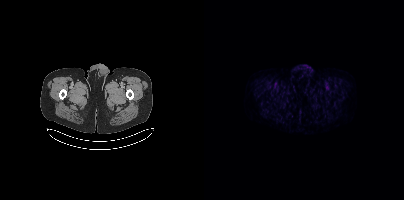
Left: CT. Right: PSMA PET, same axial level, 18F tracer. Acquired on Siemens Biograph mCT Flow 20. Slice position z = -805 mm. PET matrix 200×200, 4.1 mm in-plane voxel size. No PSMA-avid tumor lesions on this slice.